modality: PSMA PET/CT | tracer: [18F]PSMA-1007 | view: axial | deidentification: rectangular block over head set to black
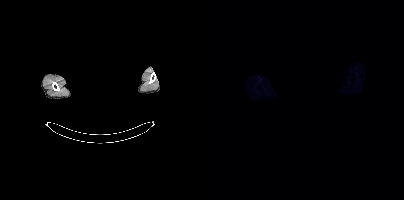
Negative for PSMA-avid disease on this slice.